Paired axial CT (left) and PSMA PET (right), 18F tracer. Slice position z = -889 mm.
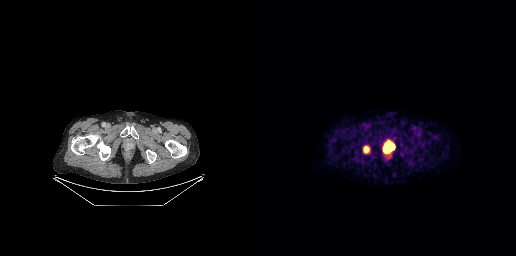
Coordinates are pixels of the whole 516×256 image, on the PET (right) panel. PSMA-avid tumor lesion bounding boxes (x1, y1, x2, y2): x1=384 y1=142 x2=394 y2=151; x1=363 y1=146 x2=369 y2=153.